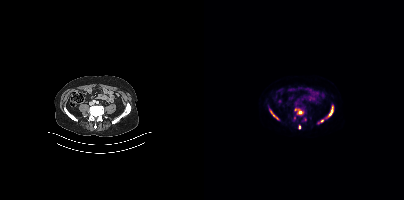
Paired axial CT (left) and PSMA PET (right), 18F tracer. Slice position z = -1328 mm. PET matrix 200×200, 4.1 mm in-plane voxel size. Coordinates are pixels of the whole 404×200 image, on the PET (right) panel. (showing 6 of 7 foci) PSMA-avid tumor lesion bounding boxes (x0, y0)-(x1, y1): (328, 106)-(333, 116) / (270, 110)-(278, 119). Small PSMA-avid foci (2 to 4 PET voxels across) near (center x, center y): (300, 112) / (305, 119) / (299, 126) / (322, 120).